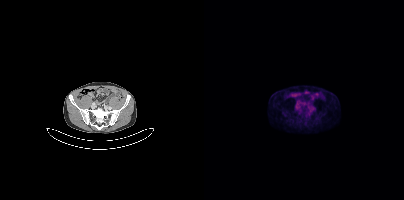
Left: CT. Right: PSMA PET, same axial level, [18F]PSMA-1007 tracer. Coordinates are pixels of the whole 404×200 image, on the PET (right) panel. PSMA-avid tumor lesion bounding box (x0,y0,x1,y1): [309,106,313,110].